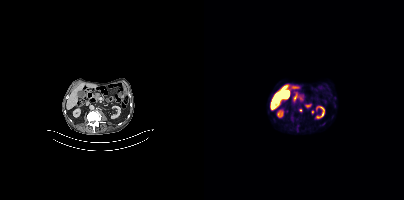
Technique: Two-panel axial: CT | PSMA PET, [18F]PSMA-1007 tracer.
Findings: Coordinates are pixels of the whole 404×200 image, on the PET (right) panel. PSMA-avid tumor lesion bounding box (x1, y1, x2, y2): x1=297 y1=125 x2=298 y2=131. Small PSMA-avid focus (2 to 4 PET voxels across) near (center x, center y): (300, 110).